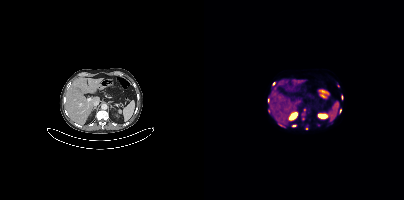
Coordinates are pixels of the whole 404×200 image, on the PET (right) panel. (showing 9 of 12 foci) PSMA-avid tumor lesion bounding boxes (x0, y0)-(x1, y1): (268, 97)-(269, 101); (279, 124)-(283, 126). Small PSMA-avid foci (2 to 4 PET voxels across) near (center x, center y): (318, 125); (273, 83); (338, 85); (340, 110); (293, 125); (306, 128); (302, 119).